- Paired axial CT (left) and PSMA PET (right), 18F tracer
- slice position z = -790 mm
- PET matrix 200×200, 4.1 mm in-plane voxel size
- an anonymization step blacked out a rectangle over the head in this scan
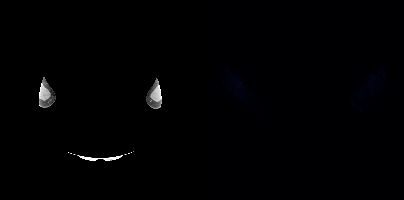
Findings: This slice has no annotated PSMA-avid lesion.